Two-panel axial: CT | PSMA PET, 18F tracer. Slice position z = -1268 mm.
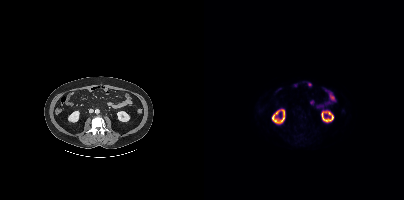
No tumor lesions annotated on this slice.